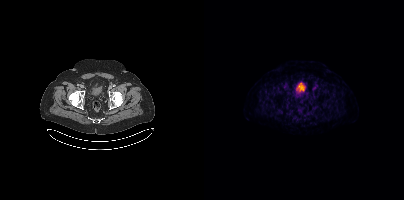
Left: CT. Right: PSMA PET, same axial level, 18F-PSMA tracer. PET matrix 200×200, 4.1 mm in-plane voxel size. Only PSMA-avid lesion pieces thinner than 2 PET voxels on this slice (not listed).